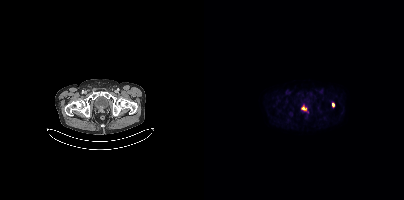
Findings: Coordinates are pixels of the whole 404×200 image, on the PET (right) panel. PSMA-avid tumor lesion bounding box (x0,y0,x1,y1): [302,106,308,113]. Small PSMA-avid focus (2 to 4 PET voxels across) near (center x, center y): (333, 104).
- Left: CT. Right: PSMA PET, same axial level, 18F tracer
- acquired on Siemens Biograph mCT Flow 20
- slice 50 of 403